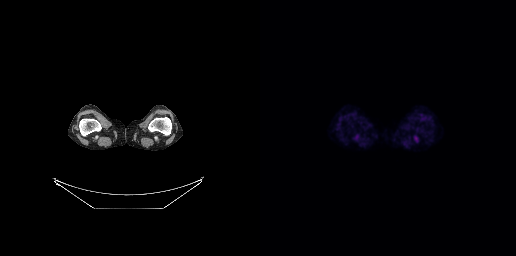
Findings: No PSMA-avid tumor lesions on this slice.
- Left: CT. Right: PSMA PET, same axial level, 18F tracer
- slice position z = -1340 mm